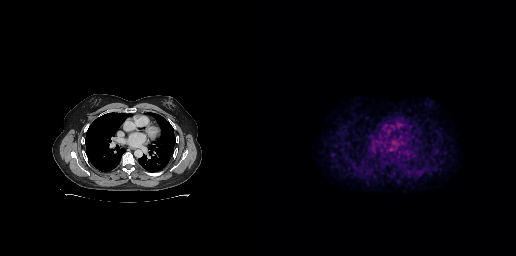
This slice has no annotated PSMA-avid lesion. Paired axial CT (left) and PSMA PET (right), [18F]PSMA-1007 tracer. Acquired on GE Discovery 690.